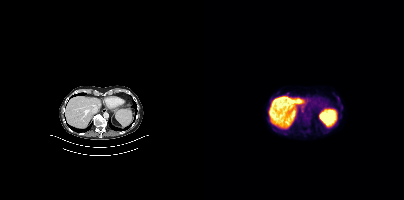
Coordinates are pixels of the whole 404×200 image, on the PET (right) panel. Small PSMA-avid foci (2 to 4 PET voxels across) near (center x, center y): (302, 111) | (277, 92). Two-panel axial: CT | PSMA PET, [18F]PSMA-1007 tracer. PET matrix 200×200, 4.1 mm in-plane voxel size.